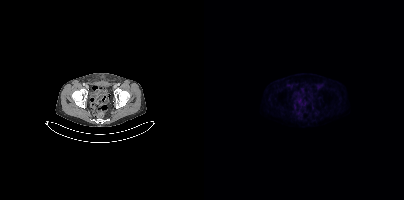
Findings: Negative for PSMA-avid disease on this slice.
Technique: Left: CT. Right: PSMA PET, same axial level, 18F-PSMA tracer. PET matrix 200×200, 4.1 mm in-plane voxel size.